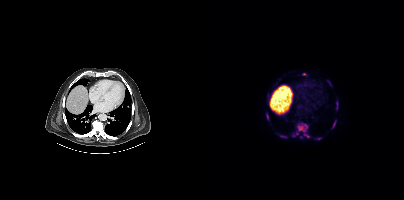
Coordinates are pixels of the whole 404×200 image, on the PET (right) panel. PSMA-avid tumor lesion bounding boxes (x0, y0)-(x1, y1): (292, 122)-(309, 138); (332, 120)-(336, 128); (266, 113)-(268, 119); (302, 73)-(306, 75); (336, 100)-(338, 104). Small PSMA-avid foci (2 to 4 PET voxels across) near (center x, center y): (330, 85); (301, 137).